Two-panel axial: CT | PSMA PET, 18F tracer. Slice 135 of 263. PET matrix 256×256, 2.7 mm in-plane voxel size.
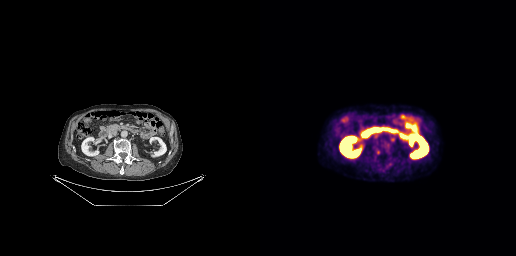
Coordinates are pixels of the whole 516×256 image, on the PET (right) panel. PSMA-avid tumor lesion bounding boxes (partial; 1 more focus not listed):
| # | x0 | y0 | x1 | y1 |
|---|---|---|---|---|
| 1 | 383 | 141 | 390 | 148 |
| 2 | 375 | 148 | 380 | 154 |
| 3 | 391 | 138 | 395 | 143 |
Small PSMA-avid focus (2 to 4 PET voxels across) near (center x, center y): (389, 164).